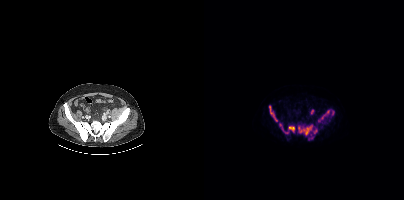
Coordinates are pixels of the whole 404×200 image, on the PET (right) panel. PSMA-avid tumor lesion bounding boxes (x0,y0,x1,y1): [298,125,312,135]; [318,110,334,121]; [269,106,277,121]; [288,126,294,132]; [313,128,317,133]; [309,136,313,139]. Small PSMA-avid foci (2 to 4 PET voxels across) near (center x, center y): (286, 132); (280, 125); (282, 128).
modality: PSMA PET/CT | tracer: [18F]PSMA-1007 | view: axial | PET matrix: 200×200